Technique: Left: CT. Right: PSMA PET, same axial level, [18F]PSMA-1007 tracer. acquired on Siemens Biograph 64-4R TruePoint. slice position z = -1346 mm. PET matrix 168×168, 4.1 mm in-plane voxel size.
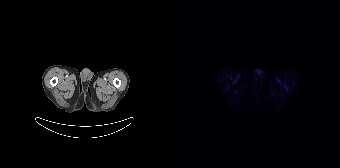
Findings: This slice has no annotated PSMA-avid lesion.